Paired axial CT (left) and PSMA PET (right), [18F]PSMA-1007 tracer. Acquired on Siemens Biograph mCT Flow 20. Slice position z = -1764 mm. PET matrix 200×200, 4.1 mm in-plane voxel size.
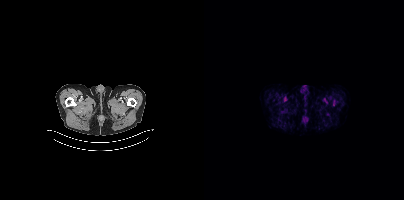
Only PSMA-avid lesion pieces thinner than 2 PET voxels on this slice (not listed).